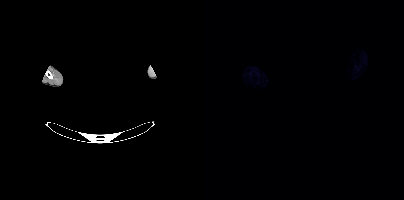
redaction: head region blacked out before release | modality: PSMA PET/CT | tracer: [18F]PSMA-1007 | view: axial
Negative for PSMA-avid disease on this slice.